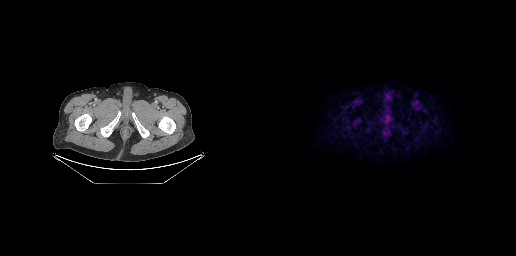
Findings: No PSMA-avid tumor lesions on this slice.
Technique: Two-panel axial: CT | PSMA PET, 18F tracer. acquired on GE Discovery 690. slice 36 of 227.